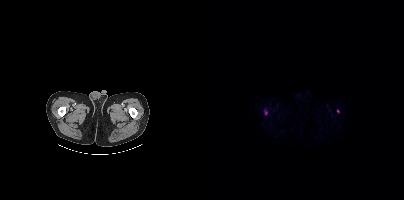
Findings: Coordinates are pixels of the whole 404×200 image, on the PET (right) panel. PSMA-avid tumor lesion bounding box (x0,y0,x1,y1): [264,109,267,115]. Small PSMA-avid focus (2 to 4 PET voxels across) near (center x, center y): (338, 111).
Technique: Two-panel axial: CT | PSMA PET, [18F]PSMA-1007 tracer. acquired on Siemens Biograph mCT Flow 20.